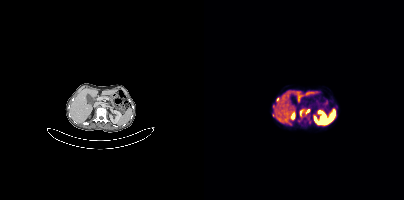
modality: PSMA PET/CT | tracer: 68Ga-PSMA | view: axial
Coordinates are pixels of the whole 404×200 image, on the PET (right) panel. (showing 3 of 4 foci) PSMA-avid tumor lesion bounding boxes (x0, y0)-(x1, y1): (300, 109)-(304, 117); (305, 109)-(309, 114). Small PSMA-avid focus (2 to 4 PET voxels across) near (center x, center y): (277, 99).